modality: PSMA PET/CT | tracer: [18F]PSMA-1007 | view: axial
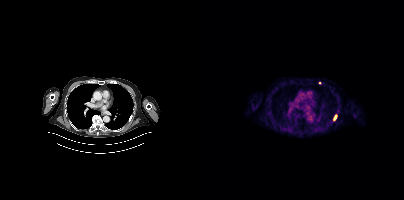
Coordinates are pixels of the whole 404×200 image, on the PET (right) panel. PSMA-avid tumor lesion bounding box (x0,y0,x1,y1): [334,115,336,120]. Small PSMA-avid focus (2 to 4 PET voxels across) near (center x, center y): (319, 82).